Technique: Left: CT. Right: PSMA PET, same axial level, 68Ga tracer. acquired on Siemens Biograph mCT Flow 20. slice 370 of 444. PET matrix 200×200, 4.1 mm in-plane voxel size.
Note: De-identified by setting a box covering the face to black before release.
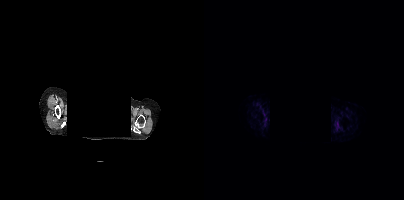
Findings: This slice has no annotated PSMA-avid lesion.